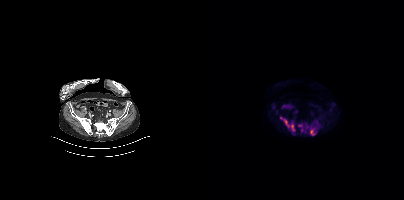
{"image_size":[404,200],"boxes_on":"pet_panel","coord_format":"x0,y0,x1,y1","lesion_bboxes":[[280,117,294,131],[298,123,305,132],[310,128,316,135],[313,119,317,124]],"modality":"PSMA PET/CT","view":"axial","tracer":"[18F]PSMA-1007"}